- Paired axial CT (left) and PSMA PET (right), [68Ga]Ga-PSMA-11 tracer
- acquired on Siemens Biograph mCT Flow 20
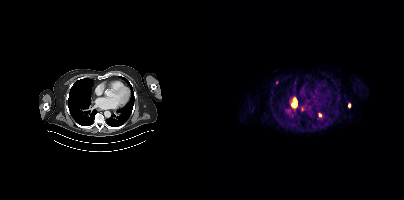
Findings: Coordinates are pixels of the whole 404×200 image, on the PET (right) panel. (showing 4 of 6 foci) PSMA-avid tumor lesion bounding box (x0,y0,x1,y1): [292,98,296,106]. Small PSMA-avid foci (2 to 4 PET voxels across) near (center x, center y): (320, 115), (349, 105), (301, 109).